- Two-panel axial: CT | PSMA PET, 18F tracer
- slice position z = -1000 mm
- PET matrix 200×200, 4.1 mm in-plane voxel size
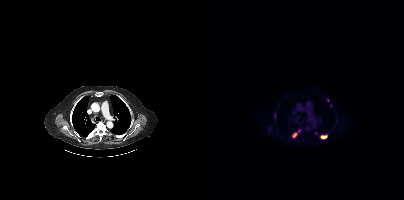
Findings: Coordinates are pixels of the whole 404×200 image, on the PET (right) panel. PSMA-avid tumor lesion bounding boxes (x1, y1, x2, y2): x1=320 y1=135 x2=327 y2=138; x1=293 y1=133 x2=296 y2=137.